Two-panel axial: CT | PSMA PET, 18F-PSMA tracer. Acquired on GE Discovery 690. Slice 109 of 263.
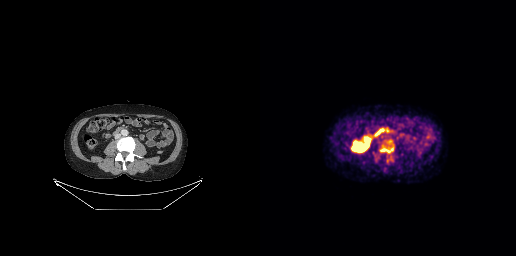
Coordinates are pixels of the whole 516×256 image, on the PET (right) panel. PSMA-avid tumor lesion bounding boxes:
| # | x0 | y0 | x1 | y1 |
|---|---|---|---|---|
| 1 | 380 | 146 | 393 | 153 |
Small PSMA-avid focus (2 to 4 PET voxels across) near (center x, center y): (389, 141).